- Two-panel axial: CT | PSMA PET, 68Ga-PSMA tracer
- PET matrix 168×168, 4.1 mm in-plane voxel size
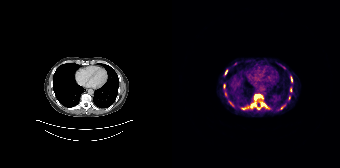
Findings: Coordinates are pixels of the whole 340×168 image, on the PET (right) panel. (showing 12 of 15 foci) PSMA-avid tumor lesion bounding boxes (x0, y0)-(x1, y1): (254, 94)-(261, 99) | (261, 103)-(266, 107) | (251, 103)-(256, 106) | (242, 107)-(247, 109) | (229, 101)-(232, 105) | (291, 77)-(292, 81). Small PSMA-avid foci (2 to 4 PET voxels across) near (center x, center y): (226, 71) | (290, 90) | (225, 94) | (284, 105) | (281, 107) | (258, 108).